- Two-panel axial: CT | PSMA PET, 18F-PSMA tracer
- slice 34 of 454
- PET matrix 200×200, 4.1 mm in-plane voxel size
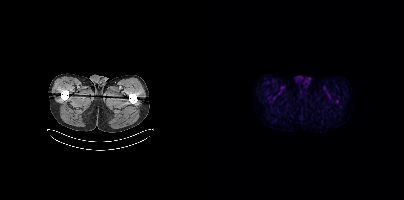
Findings: No tumor lesions annotated on this slice.